- Paired axial CT (left) and PSMA PET (right), [18F]PSMA-1007 tracer
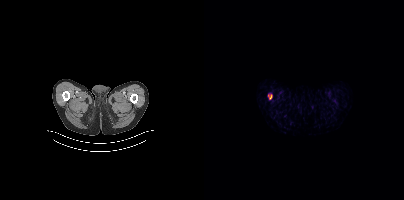
Findings: Coordinates are pixels of the whole 404×200 image, on the PET (right) panel. PSMA-avid tumor lesion bounding box (x0, y0)-(x1, y1): (268, 94)-(272, 99).